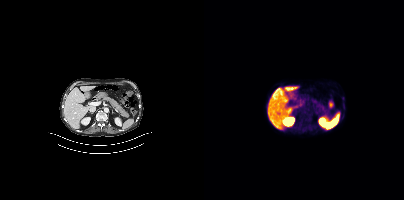
Coordinates are pixels of the whole 404×200 image, on the PET (right) panel. PSMA-avid tumor lesion bounding box (x1, y1, x2, y2): x1=306 y1=117 x2=311 y2=121. Paired axial CT (left) and PSMA PET (right), [18F]PSMA-1007 tracer. Slice 197 of 401. PET matrix 200×200, 4.1 mm in-plane voxel size.